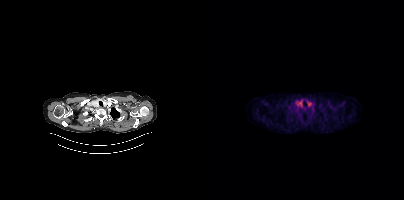
{"modality":"PSMA PET/CT","view":"axial","tracer":"[18F]PSMA-1007","image_size":[404,200],"boxes_on":"pet_panel","coord_format":"x0,y0,x1,y1","psma_avid_lesions":false}